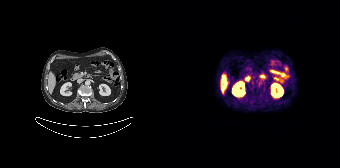
{"modality":"PSMA PET/CT","view":"axial","tracer":"[68Ga]Ga-PSMA-11","image_size":[340,168],"boxes_on":"pet_panel","coord_format":"x0,y0,x1,y1","lesion_bboxes":[],"small_foci_centers":[[223,88]]}